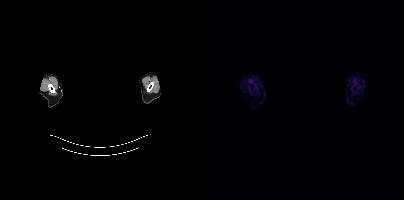
No PSMA-avid tumor lesions on this slice.
de-identification: head region blacked out before release | modality: PSMA PET/CT | tracer: 18F-PSMA | view: axial